modality: PSMA PET/CT | tracer: [68Ga]Ga-PSMA-11 | view: axial
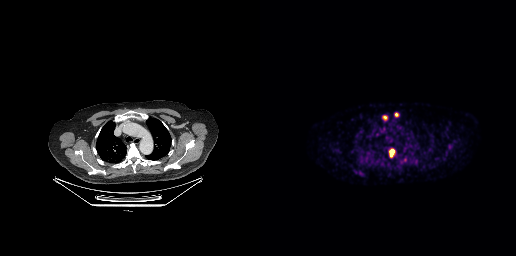
Coordinates are pixels of the whole 516×256 image, on the PET (right) panel. PSMA-avid tumor lesion bounding boxes (x0, y0)-(x1, y1): (389, 149)-(394, 156); (383, 116)-(387, 119). Small PSMA-avid focus (2 to 4 PET voxels across) near (center x, center y): (396, 114).